Two-panel axial: CT | PSMA PET, 18F-PSMA tracer. PET matrix 200×200, 4.1 mm in-plane voxel size.
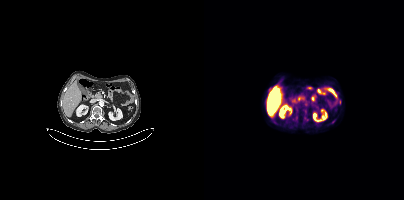
Only PSMA-avid lesion pieces thinner than 2 PET voxels on this slice (not listed).